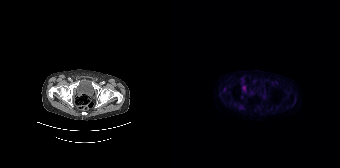
- Left: CT. Right: PSMA PET, same axial level, [18F]PSMA-1007 tracer
- slice position z = -1610 mm
- PET matrix 168×168, 4.1 mm in-plane voxel size
Findings: No tumor lesions annotated on this slice.